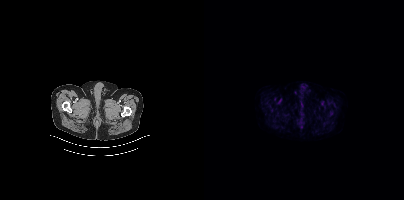
modality: PSMA PET/CT | tracer: 18F-PSMA | view: axial
No tumor lesions annotated on this slice.